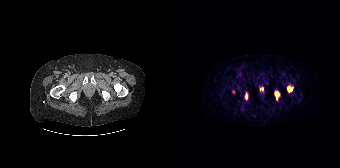
{"modality":"PSMA PET/CT","view":"axial","tracer":"[68Ga]Ga-PSMA-11","image_size":[340,168],"boxes_on":"pet_panel","coord_format":"x0,y0,x1,y1","lesion_bboxes":[[244,92,248,99],[288,87,292,91],[275,92,279,99]],"small_foci_centers":[[261,89]]}